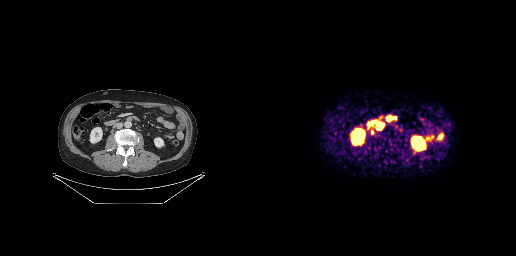
Coordinates are pixels of the whole 516×256 image, on the PET (right) panel. PSMA-avid tumor lesion bounding boxes (x0,y0,x1,y1): [377,123,383,129]; [370,129,374,134]; [387,116,391,120]. Paired axial CT (left) and PSMA PET (right), 68Ga-PSMA tracer.